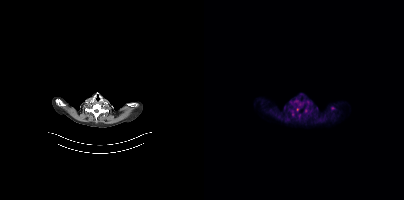
Findings: Coordinates are pixels of the whole 404×200 image, on the PET (right) panel. Small PSMA-avid focus (2 to 4 PET voxels across) near (center x, center y): (297, 109).
Technique: Left: CT. Right: PSMA PET, same axial level, [18F]PSMA-1007 tracer.